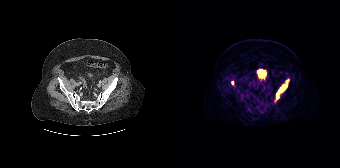
Left: CT. Right: PSMA PET, same axial level, 68Ga-PSMA tracer. Acquired on Siemens Biograph 64-4R TruePoint. Slice position z = -1404 mm.
Coordinates are pixels of the whole 340×168 image, on the PET (right) panel. PSMA-avid tumor lesion bounding boxes:
| # | x0 | y0 | x1 | y1 |
|---|---|---|---|---|
| 1 | 276 | 79 | 289 | 99 |
Small PSMA-avid focus (2 to 4 PET voxels across) near (center x, center y): (232, 82).